modality: PSMA PET/CT | tracer: 18F-PSMA | view: axial | PET matrix: 200×200
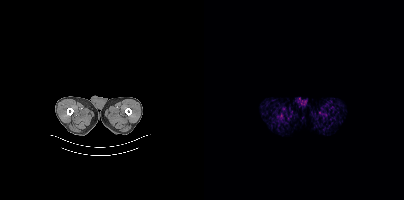
No PSMA-avid tumor lesions on this slice.